Paired axial CT (left) and PSMA PET (right), 18F tracer. Slice 346 of 413. PET matrix 200×200, 4.1 mm in-plane voxel size.
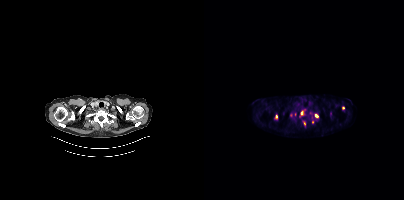
Coordinates are pixels of the whole 404×200 image, on the PET (right) panel. Small PSMA-avid foci (2 to 4 PET voxels across) near (center x, center y): (276, 116) / (302, 112) / (316, 115) / (343, 108) / (304, 123).